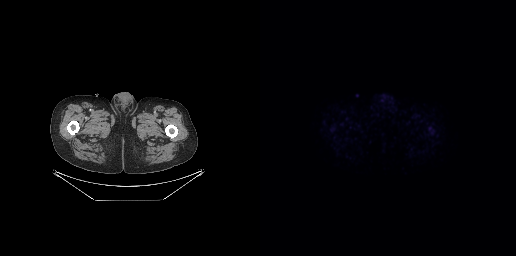
Findings: No tumor lesions annotated on this slice.
Technique: Paired axial CT (left) and PSMA PET (right), [18F]PSMA-1007 tracer. slice position z = -821 mm. PET matrix 256×256, 2.7 mm in-plane voxel size.